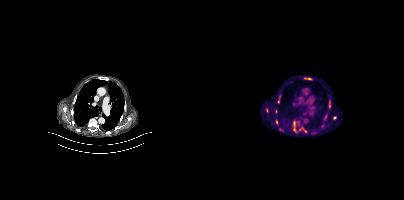
Coordinates are pixels of the whole 404×200 image, on the PET (right) panel. (showing 8 of 10 foci) PSMA-avid tumor lesion bounding boxes (x0,y0,x1,y1): [293,122,297,127], [266,108,268,112], [277,99,279,103], [275,109,277,113], [276,119,278,123]. Small PSMA-avid foci (2 to 4 PET voxels across) near (center x, center y): (334, 117), (280, 94), (325, 116).